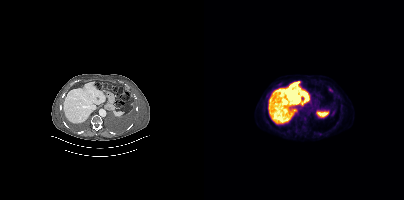
{"modality":"PSMA PET/CT","view":"axial","tracer":"[18F]PSMA-1007","image_size":[404,200],"boxes_on":"pet_panel","coord_format":"x0,y0,x1,y1","lesion_bboxes":[[331,110,335,115],[329,87,331,91]]}